Paired axial CT (left) and PSMA PET (right), 18F tracer. Acquired on GE Discovery 690. PET matrix 256×256, 2.7 mm in-plane voxel size.
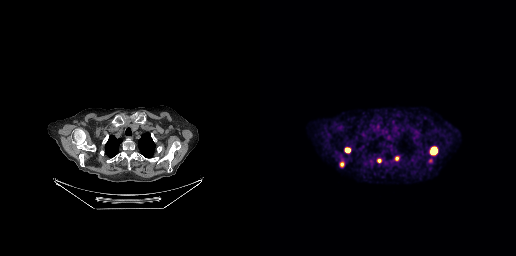
Coordinates are pixels of the whole 516×256 image, on the PET (right) panel. PSMA-avid tumor lesion bounding boxes:
| # | x0 | y0 | x1 | y1 |
|---|---|---|---|---|
| 1 | 430 | 146 | 437 | 153 |
| 2 | 345 | 147 | 350 | 152 |
| 3 | 377 | 159 | 381 | 162 |
| 4 | 340 | 162 | 343 | 166 |
| 5 | 395 | 156 | 398 | 160 |